modality: PSMA PET/CT | tracer: 18F | view: axial | PET matrix: 200×200
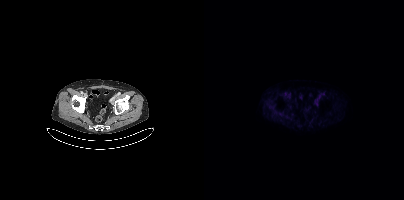
No tumor lesions annotated on this slice.